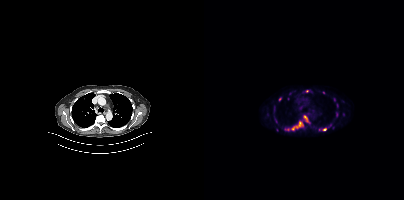
Two-panel axial: CT | PSMA PET, [18F]PSMA-1007 tracer. Coordinates are pixels of the whole 404×200 image, on the PET (right) panel. (showing 8 of 12 foci) PSMA-avid tumor lesion bounding boxes (x1, y1, x2, y2): x1=285 y1=121 x2=303 y2=130; x1=303 y1=115 x2=309 y2=122; x1=318 y1=128 x2=326 y2=130. Small PSMA-avid foci (2 to 4 PET voxels across) near (center x, center y): (337, 113); (280, 99); (290, 93); (306, 90); (288, 98).